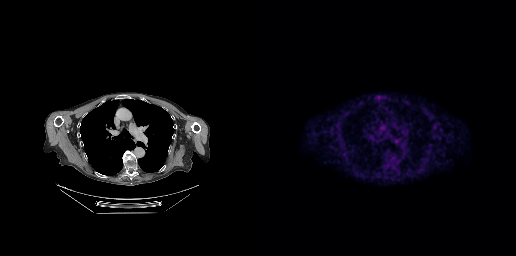
Coordinates are pixels of the whole 516×256 image, on the PET (right) panel. PSMA-avid tumor lesion bounding box (x0, y0)-(x1, y1): (381, 124)-(386, 130).